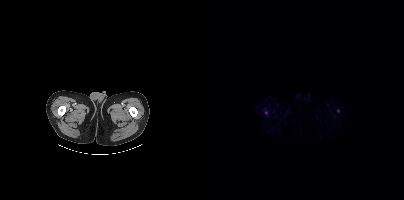
Coordinates are pixels of the whole 404×200 image, on the PET (right) panel. (showing 1 of 2 foci) Small PSMA-avid focus (2 to 4 PET voxels across) near (center x, center y): (266, 112). Paired axial CT (left) and PSMA PET (right), 18F-PSMA tracer. Slice 92 of 508. PET matrix 200×200, 4.1 mm in-plane voxel size.